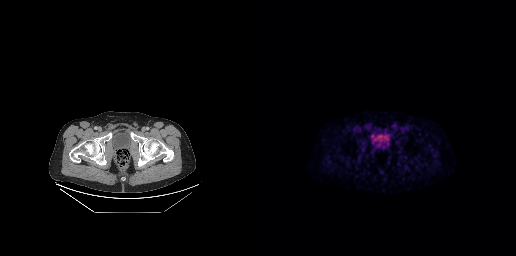
{"modality":"PSMA PET/CT","view":"axial","tracer":"18F-PSMA","image_size":[516,256],"boxes_on":"pet_panel","coord_format":"x0,y0,x1,y1","lesion_bboxes":[[370,133,374,138]]}